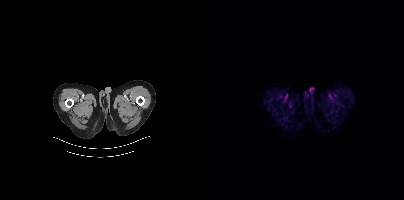
{"image_size":[404,200],"boxes_on":"pet_panel","coord_format":"x0,y0,x1,y1","psma_avid_lesions":false,"modality":"PSMA PET/CT","view":"axial","tracer":"18F-PSMA"}